Two-panel axial: CT | PSMA PET, 68Ga tracer. Slice 101 of 413. PET matrix 200×200, 4.1 mm in-plane voxel size.
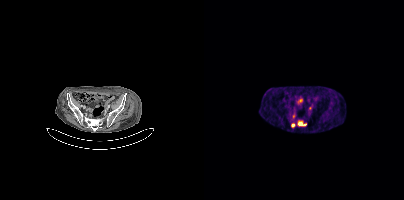
Coordinates are pixels of the whole 404×200 image, on the PET (right) panel. PSMA-avid tumor lesion bounding boxes:
| # | x0 | y0 | x1 | y1 |
|---|---|---|---|---|
| 1 | 299 | 122 | 306 | 126 |
| 2 | 292 | 114 | 294 | 118 |
Small PSMA-avid foci (2 to 4 PET voxels across) near (center x, center y): (292, 125); (310, 108).